- Left: CT. Right: PSMA PET, same axial level, [18F]PSMA-1007 tracer
- acquired on Siemens Biograph mCT Flow 20
- slice 235 of 446
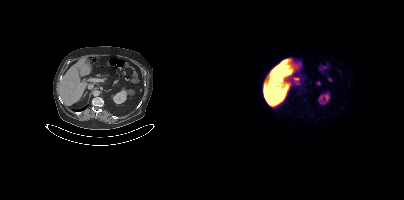
Findings: No PSMA-avid tumor lesions on this slice.